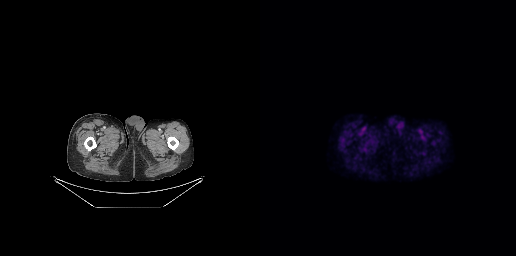
No PSMA-avid tumor lesions on this slice.
modality: PSMA PET/CT | tracer: 18F-PSMA | view: axial